Two-panel axial: CT | PSMA PET, [18F]PSMA-1007 tracer. Slice position z = -392 mm.
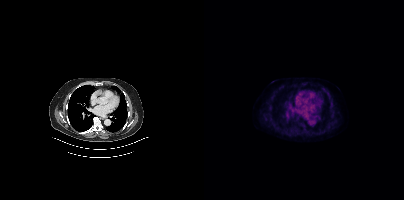
Negative for PSMA-avid disease on this slice.